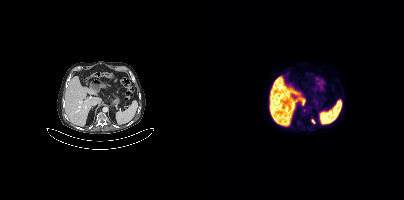
Technique: Left: CT. Right: PSMA PET, same axial level, 18F-PSMA tracer. slice 220 of 395.
Findings: Coordinates are pixels of the whole 404×200 image, on the PET (right) panel. PSMA-avid tumor lesion bounding box (x0, y0)-(x1, y1): (311, 119)-(315, 123). Small PSMA-avid focus (2 to 4 PET voxels across) near (center x, center y): (304, 110).